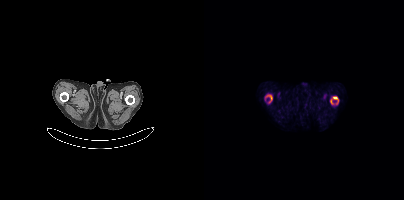
Coordinates are pixels of the whole 404×200 image, on the PET (right) panel. PSMA-avid tumor lesion bounding boxes (x0, y0)-(x1, y1): (266, 95)-(272, 102); (333, 96)-(338, 101). Small PSMA-avid focus (2 to 4 PET voxels across) near (center x, center y): (331, 101). Two-panel axial: CT | PSMA PET, [18F]PSMA-1007 tracer. PET matrix 200×200, 4.1 mm in-plane voxel size.